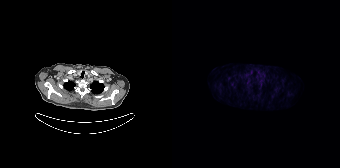
Coordinates are pixels of the whole 340×168 image, on the PET (right) panel. Small PSMA-avid focus (2 to 4 PET voxels across) near (center x, center y): (234, 87).